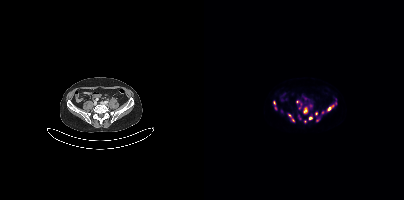
Findings: Coordinates are pixels of the whole 404×200 image, on the PET (right) panel. (showing 12 of 15 foci) PSMA-avid tumor lesion bounding boxes (x0,y0,x1,y1): [303,107,307,113] [289,116,294,121] [298,115,300,119]. Small PSMA-avid foci (2 to 4 PET voxels across) near (center x, center y): (316, 113) (274, 102) (318, 119) (310, 118) (333, 106) (329, 109) (275, 108) (297, 101) (304, 121).
- Paired axial CT (left) and PSMA PET (right), [18F]PSMA-1007 tracer
- slice position z = 10 mm
- PET matrix 200×200, 4.1 mm in-plane voxel size